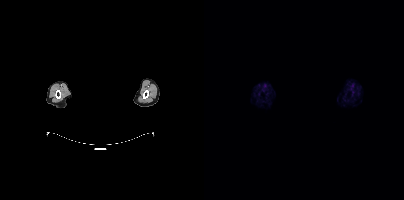
{"modality":"PSMA PET/CT","view":"axial","tracer":"68Ga-PSMA","image_size":[404,200],"boxes_on":"pet_panel","coord_format":"x0,y0,x1,y1","psma_avid_lesions":false,"de-identification":"head region blanked (face removed)"}